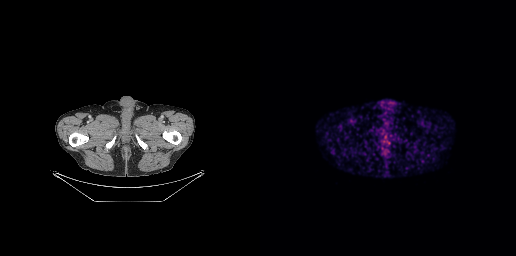
No tumor lesions annotated on this slice.